modality: PSMA PET/CT | tracer: 68Ga-PSMA | view: axial | PET matrix: 168×168
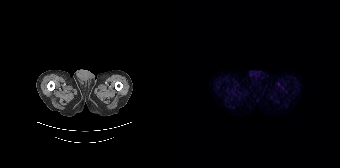
No PSMA-avid tumor lesions on this slice.